Technique: Left: CT. Right: PSMA PET, same axial level, [18F]PSMA-1007 tracer. acquired on GE Discovery 690. slice 252 of 299.
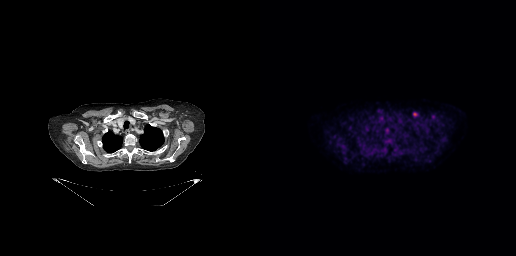
Findings: Coordinates are pixels of the whole 516×256 image, on the PET (right) panel. PSMA-avid tumor lesion bounding box (x0,y0,x1,y1): [413,112,417,116].